Two-panel axial: CT | PSMA PET, 68Ga-PSMA tracer. Acquired on Siemens Biograph 64-4R TruePoint. Slice 45 of 195.
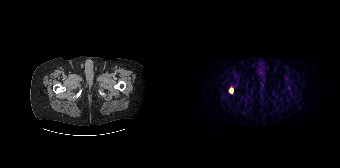
Coordinates are pixels of the whole 340×168 image, on the PET (right) panel. PSMA-avid tumor lesion bounding box (x0,y0,x1,y1): [229,88,233,92].